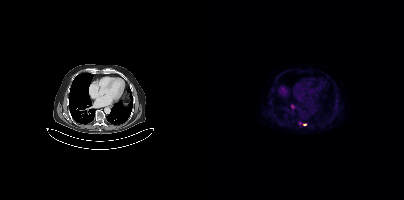
Coordinates are pixels of the whole 404×200 image, on the PET (right) panel. Small PSMA-avid focus (2 to 4 PET voxels across) near (center x, center y): (305, 124).